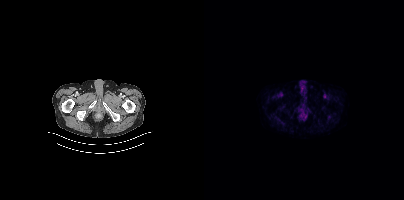
Negative for PSMA-avid disease on this slice.
modality: PSMA PET/CT | tracer: 18F | view: axial | PET matrix: 200×200